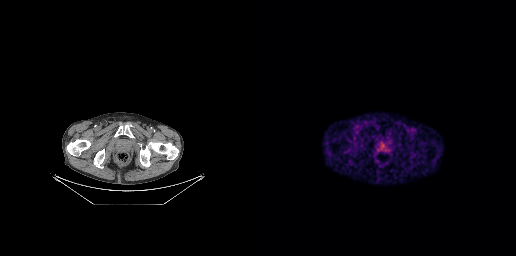
Two-panel axial: CT | PSMA PET, 68Ga tracer. PET matrix 256×256, 2.7 mm in-plane voxel size. Coordinates are pixels of the whole 516×256 image, on the PET (right) panel. PSMA-avid tumor lesion bounding box (x0,y0,x1,y1): [380,142,386,148].